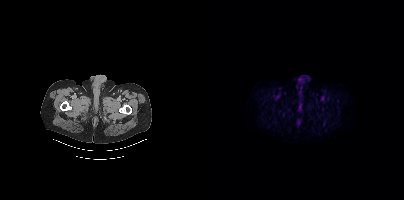
Paired axial CT (left) and PSMA PET (right), 18F tracer. Coordinates are pixels of the whole 404×200 image, on the PET (right) panel. Small PSMA-avid focus (2 to 4 PET voxels across) near (center x, center y): (326, 98).